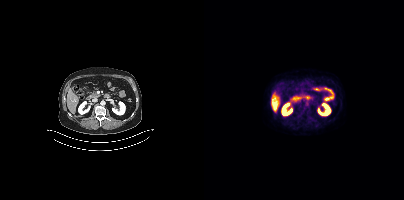
No tumor lesions annotated on this slice.